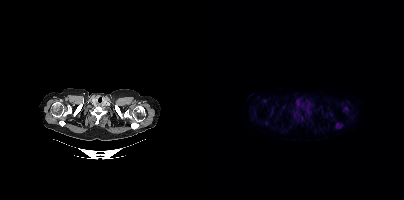
modality: PSMA PET/CT | tracer: [18F]PSMA-1007 | view: axial
Coordinates are pixels of the whole 404×200 image, on the PET (right) panel. (showing 6 of 7 foci) PSMA-avid tumor lesion bounding box (x0, y0)-(x1, y1): (335, 123)-(342, 128). Small PSMA-avid foci (2 to 4 PET voxels across) near (center x, center y): (345, 108) | (303, 106) | (302, 119) | (309, 114) | (293, 114).